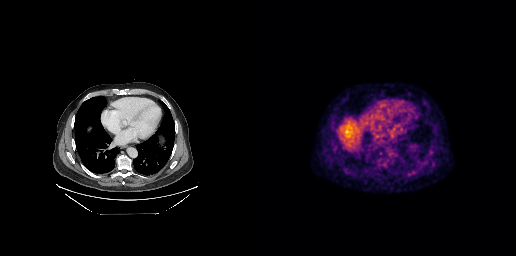
Paired axial CT (left) and PSMA PET (right), 18F-PSMA tracer. Acquired on GE Discovery 690. PET matrix 256×256, 2.7 mm in-plane voxel size. No PSMA-avid tumor lesions on this slice.